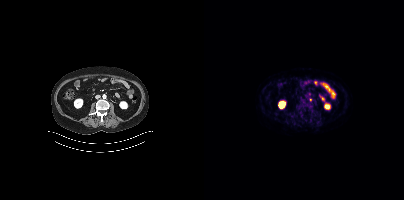
Left: CT. Right: PSMA PET, same axial level, 18F tracer. Slice 178 of 433. PET matrix 200×200, 4.1 mm in-plane voxel size. Coordinates are pixels of the whole 404×200 image, on the PET (right) panel. Small PSMA-avid focus (2 to 4 PET voxels across) near (center x, center y): (310, 99).